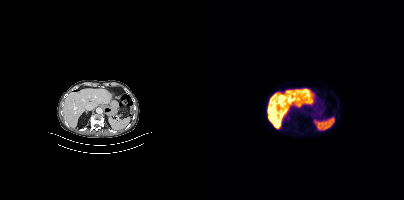
Negative for PSMA-avid disease on this slice. Paired axial CT (left) and PSMA PET (right), 18F tracer.